Paired axial CT (left) and PSMA PET (right), 18F-PSMA tracer. Slice position z = -444 mm.
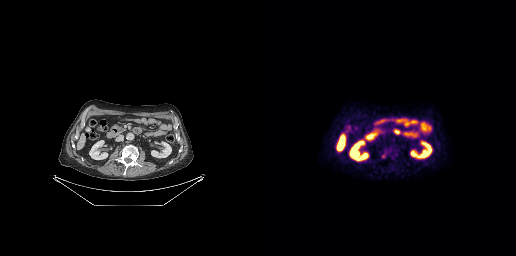
Coordinates are pixels of the whole 516×256 image, on the PET (right) panel. PSMA-avid tumor lesion bounding box (x0, y0)-(x1, y1): (382, 150)-(389, 157).